Paired axial CT (left) and PSMA PET (right), 18F-PSMA tracer. Slice 259 of 448. PET matrix 200×200, 4.1 mm in-plane voxel size.
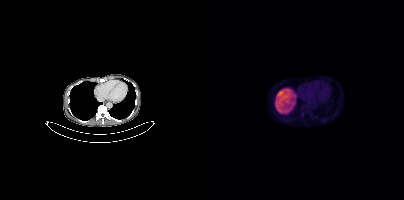
Coordinates are pixels of the whole 404×200 image, on the PET (right) panel. Small PSMA-avid foci (2 to 4 PET voxels across) near (center x, center y): (302, 114), (323, 120), (316, 117), (307, 106).